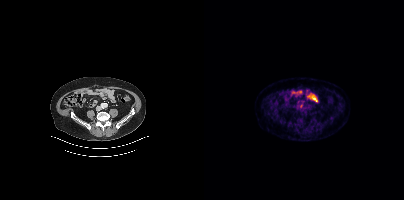
Technique: Left: CT. Right: PSMA PET, same axial level, 68Ga tracer. PET matrix 200×200, 4.1 mm in-plane voxel size.
Findings: Coordinates are pixels of the whole 404×200 image, on the PET (right) panel. Small PSMA-avid focus (2 to 4 PET voxels across) near (center x, center y): (301, 106).